- Left: CT. Right: PSMA PET, same axial level, 18F tracer
- acquired on Siemens Biograph mCT Flow 20
- PET matrix 200×200, 4.1 mm in-plane voxel size
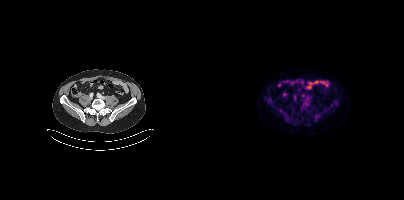
Findings: No PSMA-avid tumor lesions on this slice.